modality: PSMA PET/CT | tracer: 18F-PSMA | view: axial
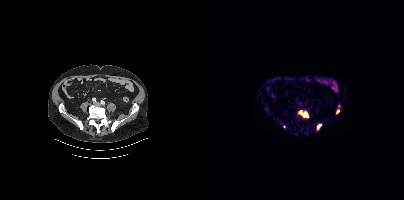
Coordinates are pixels of the whole 404×200 image, on the PET (right) panel. PSMA-avid tumor lesion bounding boxes (x1, y1, x2, y2): x1=299 y1=111 x2=308 y2=117 / x1=336 y1=109 x2=339 y2=114 / x1=317 y1=124 x2=321 y2=129. Small PSMA-avid foci (2 to 4 PET voxels across) near (center x, center y): (339, 105) / (284, 126).